deidentification: facial region redacted | modality: PSMA PET/CT | tracer: [18F]PSMA-1007 | view: axial
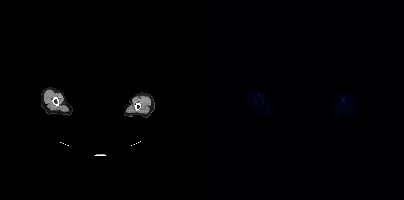
Negative for PSMA-avid disease on this slice.